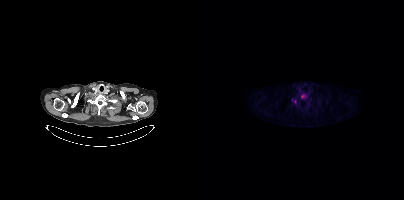
Technique: Two-panel axial: CT | PSMA PET, 18F tracer. acquired on Siemens Biograph mCT Flow 20.
Findings: Coordinates are pixels of the whole 404×200 image, on the PET (right) panel. PSMA-avid tumor lesion bounding boxes (x0, y0)-(x1, y1): (301, 94)-(307, 99) / (292, 99)-(296, 103).